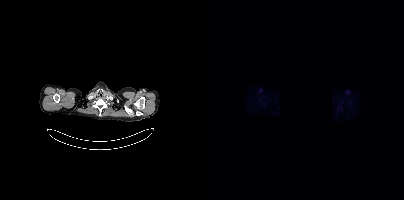
Part of this slice was blanked for de-identification. Paired axial CT (left) and PSMA PET (right), 18F-PSMA tracer. Acquired on Siemens Biograph mCT Flow 20. Slice position z = -396 mm. This slice has no annotated PSMA-avid lesion.